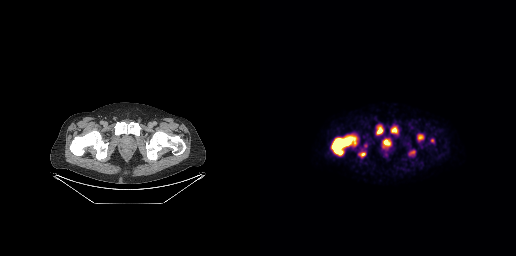
{"modality":"PSMA PET/CT","view":"axial","tracer":"18F","image_size":[516,256],"boxes_on":"pet_panel","coord_format":"x0,y0,x1,y1","lesion_bboxes":[[331,135,357,155],[376,125,383,134],[390,126,398,134],[383,139,390,145],[417,134,423,140],[409,150,415,154],[359,152,365,156]],"small_foci_centers":[[432,140]]}